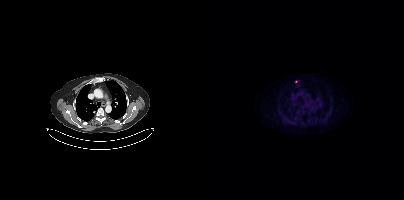
Coordinates are pixels of the whole 404×200 image, on the PET (right) panel. Small PSMA-avid focus (2 to 4 PET voxels across) near (center x, center y): (295, 81).